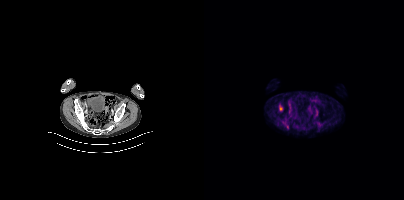
{"image_size":[404,200],"boxes_on":"pet_panel","coord_format":"x0,y0,x1,y1","lesion_bboxes":[],"small_foci_centers":[[280,108]],"modality":"PSMA PET/CT","view":"axial","tracer":"18F-PSMA"}